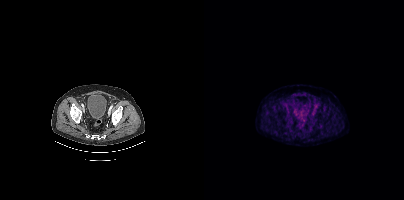
modality: PSMA PET/CT | tracer: 18F | view: axial | PET matrix: 200×200
No PSMA-avid tumor lesions on this slice.